modality: PSMA PET/CT | tracer: 18F | view: axial
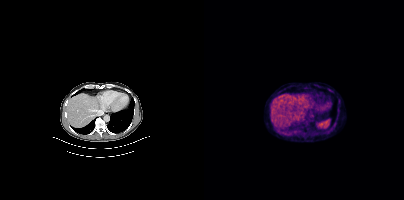
Coordinates are pixels of the whole 404×200 image, on the PET (right) panel. PSMA-avid tumor lesion bounding box (x1, y1, x2, y2): x1=297 y1=115 x2=304 y2=121.